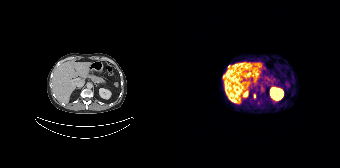
Coordinates are pixels of the whole 340×168 image, on the PET (right) panel. (showing 2 of 3 foci) Small PSMA-avid foci (2 to 4 PET voxels across) near (center x, center y): (228, 66), (254, 95).